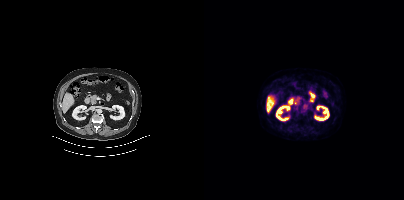
Left: CT. Right: PSMA PET, same axial level, [18F]PSMA-1007 tracer. This slice has no annotated PSMA-avid lesion.